modality: PSMA PET/CT | tracer: 18F | view: axial | PET matrix: 200×200
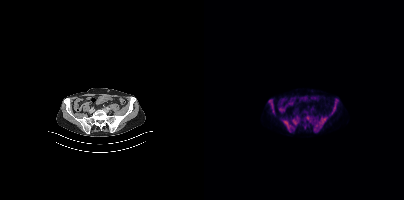
Coordinates are pixels of the whole 404×200 image, on the PET (right) panel. (showing 3 of 5 foci) PSMA-avid tumor lesion bounding boxes (x1, y1, x2, y2): x1=283 y1=120 x2=293 y2=131 | x1=317 y1=118 x2=325 y2=126. Small PSMA-avid focus (2 to 4 PET voxels across) near (center x, center y): (334, 107).